- Paired axial CT (left) and PSMA PET (right), 18F tracer
- PET matrix 200×200, 4.1 mm in-plane voxel size
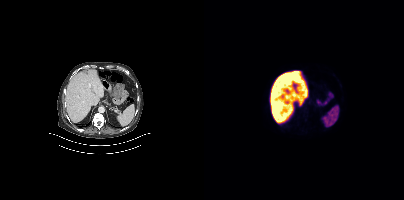
Findings: This slice has no annotated PSMA-avid lesion.